Technique: Left: CT. Right: PSMA PET, same axial level, 18F tracer. slice 172 of 405. PET matrix 200×200, 4.1 mm in-plane voxel size.
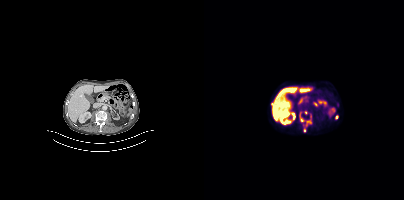
Findings: Coordinates are pixels of the whole 404×200 image, on the PET (right) panel. PSMA-avid tumor lesion bounding boxes (x0,y0,x1,y1): [303,113,312,132] [299,111,304,121]. Small PSMA-avid foci (2 to 4 PET voxels across) near (center x, center y): (305, 112) (336, 117).